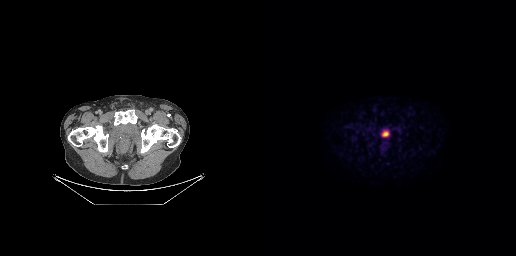
Paired axial CT (left) and PSMA PET (right), 18F-PSMA tracer. PET matrix 256×256, 2.7 mm in-plane voxel size. No PSMA-avid tumor lesions on this slice.